Paired axial CT (left) and PSMA PET (right), 18F-PSMA tracer. Acquired on Siemens Biograph mCT Flow 20.
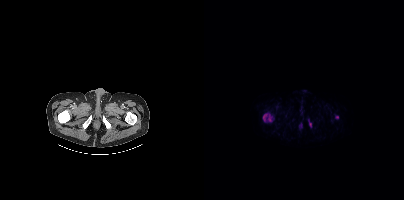
Coordinates are pixels of the whole 404×200 image, on the PET (right) panel. PSMA-avid tumor lesion bounding boxes:
| # | x0 | y0 | x1 | y1 |
|---|---|---|---|---|
| 1 | 263 | 114 | 271 | 121 |
Small PSMA-avid foci (2 to 4 PET voxels across) near (center x, center y): (337, 117); (310, 124).